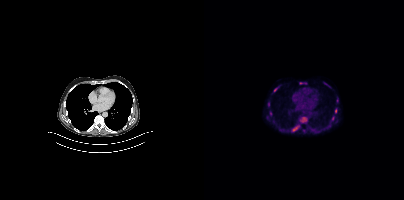
Coordinates are pixels of the whole 404×200 image, on the PET (right) panel. PSMA-avid tumor lesion bounding boxes (x0,y0,x1,y1): [299,117,307,122], [292,125,299,131], [299,82,307,84], [273,87,278,92], [335,108,337,113], [332,116,334,120], [268,102,269,106]. Two-panel axial: CT | PSMA PET, 18F tracer. Slice 256 of 413.